Two-panel axial: CT | PSMA PET, 18F tracer. Slice position z = -993 mm. PET matrix 200×200, 4.1 mm in-plane voxel size.
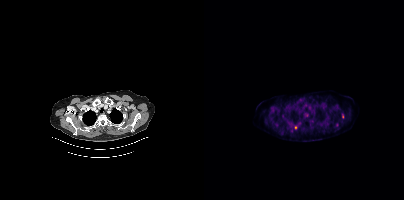
Coordinates are pixels of the whole 404×200 image, on the PET (right) panel. PSMA-avid tumor lesion bounding boxes:
| # | x0 | y0 | x1 | y1 |
|---|---|---|---|---|
| 1 | 342 | 113 | 343 | 118 |
Small PSMA-avid foci (2 to 4 PET voxels across) near (center x, center y): (296, 127); (336, 125); (299, 122).